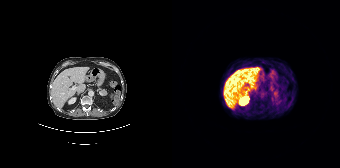
Negative for PSMA-avid disease on this slice.